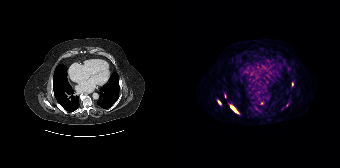
Two-panel axial: CT | PSMA PET, [68Ga]Ga-PSMA-11 tracer. Slice position z = -1084 mm. PET matrix 168×168, 4.1 mm in-plane voxel size. Coordinates are pixels of the whole 340×168 image, on the PET (right) panel. (showing 3 of 6 foci) PSMA-avid tumor lesion bounding box (x1, y1, x2, y2): x1=230 y1=105 x2=238 y2=113. Small PSMA-avid foci (2 to 4 PET voxels across) near (center x, center y): (219, 102) | (292, 84).